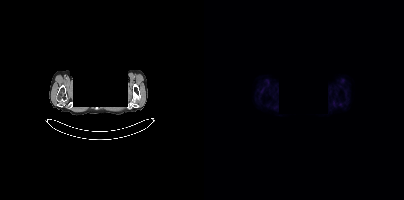
Negative for PSMA-avid disease on this slice.
Facial anatomy redacted by setting a rectangular region of the head to black.